Paired axial CT (left) and PSMA PET (right), [18F]PSMA-1007 tracer.
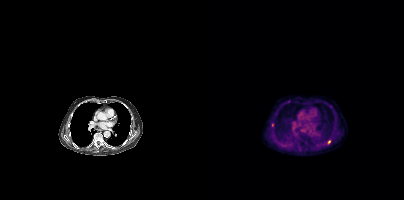
Coordinates are pixels of the whole 404×200 image, on the PET (right) panel. Small PSMA-avid foci (2 to 4 PET voxels across) near (center x, center y): (329, 141); (272, 124); (330, 106).